Left: CT. Right: PSMA PET, same axial level, [18F]PSMA-1007 tracer. Acquired on Siemens Biograph mCT Flow 20. PET matrix 200×200, 4.1 mm in-plane voxel size.
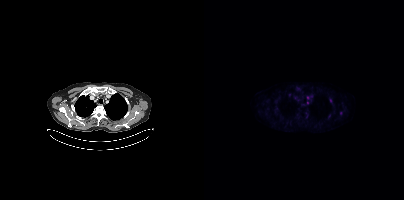
Coordinates are pixels of the whole 404×200 image, on the PET (right) panel. PSMA-avid tumor lesion bounding box (x0,y0,x1,y1): [306,114,308,118]. Small PSMA-avid foci (2 to 4 PET voxels across) near (center x, center y): (328, 116) (307, 97) (340, 113) (307, 102) (330, 100).